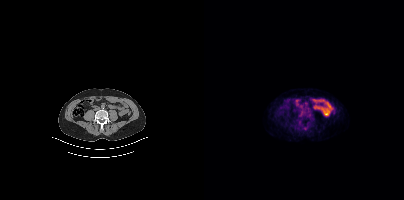
modality: PSMA PET/CT | tracer: 68Ga-PSMA | view: axial
Only PSMA-avid lesion pieces thinner than 2 PET voxels on this slice (not listed).